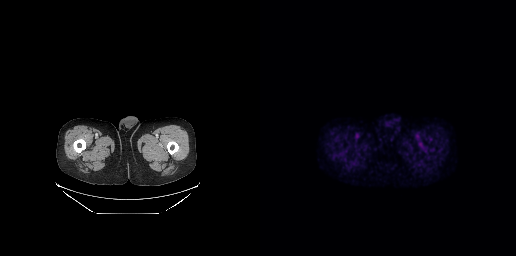
- Left: CT. Right: PSMA PET, same axial level, 18F tracer
- acquired on GE Discovery 690
Findings: No PSMA-avid tumor lesions on this slice.